Left: CT. Right: PSMA PET, same axial level, 18F tracer. Acquired on Siemens Biograph mCT Flow 20. Slice 170 of 421.
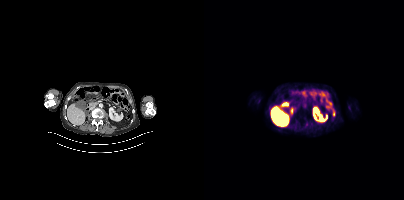
Coordinates are pixels of the whole 404×200 image, on the PET (right) panel. PSMA-avid tumor lesion bounding boxes:
| # | x0 | y0 | x1 | y1 |
|---|---|---|---|---|
| 1 | 333 | 110 | 334 | 115 |